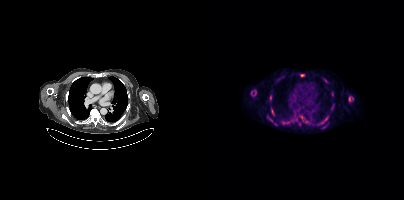
Coordinates are pixels of the whole 404×200 image, on the PET (right) panel. (showing 6 of 8 foci) PSMA-avid tumor lesion bounding boxes (x1, y1, x2, y2): x1=323 y1=116 x2=328 y2=122 | x1=271 y1=108 x2=274 y2=114 | x1=269 y1=96 x2=271 y2=100. Small PSMA-avid foci (2 to 4 PET voxels across) near (center x, center y): (302, 75) | (301, 117) | (271, 120).